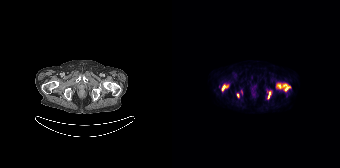
Two-panel axial: CT | PSMA PET, 18F-PSMA tracer. Coordinates are pixels of the whole 340×168 image, on the PET (right) panel. PSMA-avid tumor lesion bounding boxes (x0,y0,x1,y1): [276,83,290,91], [222,84,229,90], [267,91,271,98]. Small PSMA-avid focus (2 to 4 PET voxels across) near (center x, center y): (237, 95).